modality: PSMA PET/CT | tracer: 68Ga | view: axial | PET matrix: 256×256
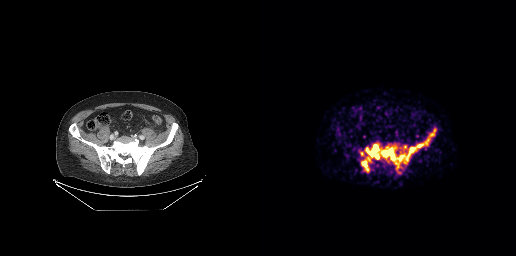
Coordinates are pixels of the whole 516×256 image, on the PET (right) panel. PSMA-avid tumor lesion bounding boxes (x1, y1, x2, y2): x1=365 y1=144 x2=418 y2=168 | x1=418 y1=128 x2=435 y2=146 | x1=361 y1=157 x2=370 y2=171. Small PSMA-avid foci (2 to 4 PET voxels across) near (center x, center y): (405, 147) | (362, 153).